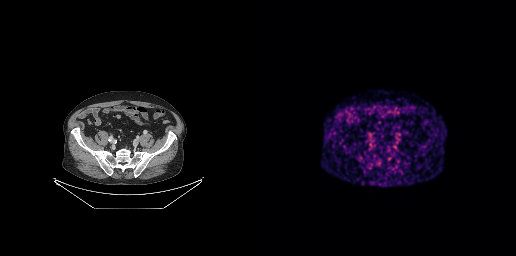
Findings: Negative for PSMA-avid disease on this slice.
- Paired axial CT (left) and PSMA PET (right), 68Ga-PSMA tracer
- slice position z = -734 mm
- PET matrix 256×256, 2.7 mm in-plane voxel size